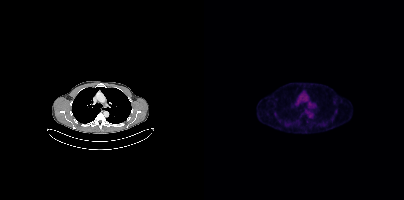
Left: CT. Right: PSMA PET, same axial level, [18F]PSMA-1007 tracer. Slice 295 of 417. Negative for PSMA-avid disease on this slice.